Paired axial CT (left) and PSMA PET (right), [18F]PSMA-1007 tracer. Facial anatomy redacted by setting a rectangular region of the head to black.
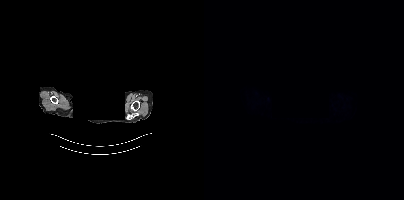
No tumor lesions annotated on this slice.